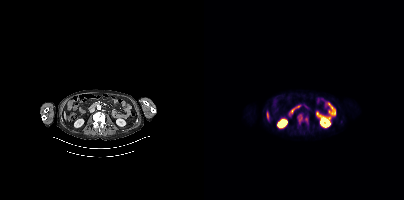
{"modality":"PSMA PET/CT","view":"axial","tracer":"18F-PSMA","image_size":[404,200],"boxes_on":"pet_panel","coord_format":"x0,y0,x1,y1","lesion_bboxes":[[298,114,302,123],[305,117,307,122]]}